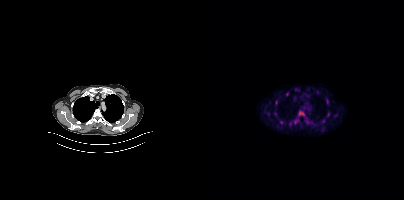
Two-panel axial: CT | PSMA PET, [18F]PSMA-1007 tracer. Slice position z = -264 mm. Coordinates are pixels of the whole 404×200 image, on the PET (right) panel. (showing 6 of 9 foci) PSMA-avid tumor lesion bounding boxes (x0, y0)-(x1, y1): (326, 99)-(328, 104) | (327, 112)-(329, 117). Small PSMA-avid foci (2 to 4 PET voxels across) near (center x, center y): (323, 120) | (281, 122) | (335, 115) | (275, 114).